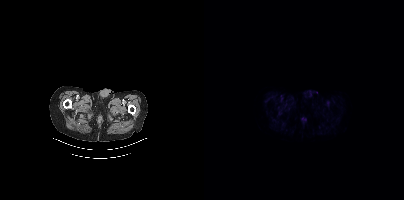
{"modality":"PSMA PET/CT","view":"axial","tracer":"[18F]PSMA-1007","image_size":[404,200],"boxes_on":"pet_panel","coord_format":"x0,y0,x1,y1","psma_avid_lesions":false}